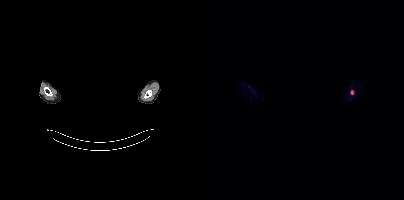
Coordinates are pixels of the whole 404×200 image, on the PET (right) panel. PSMA-avid tumor lesion bounding box (x0,y0,x1,y1): [351,90,353,94].
deidentification: face masked with black rectangle | modality: PSMA PET/CT | tracer: 18F | view: axial